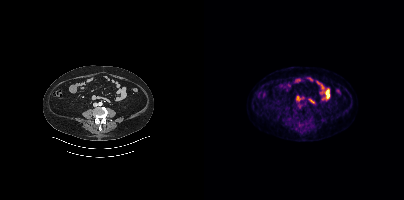
{"image_size":[404,200],"boxes_on":"pet_panel","coord_format":"x0,y0,x1,y1","psma_avid_lesions":false,"modality":"PSMA PET/CT","view":"axial","tracer":"18F-PSMA"}